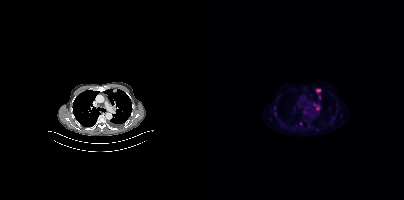
Coordinates are pixels of the whole 404×200 image, on the PET (right) panel. (showing 6 of 7 foci) PSMA-avid tumor lesion bounding boxes (x1, y1, x2, y2): x1=313 y1=103 x2=319 y2=110 | x1=316 y1=89 x2=320 y2=93 | x1=319 y1=95 x2=320 y2=99. Small PSMA-avid foci (2 to 4 PET voxels across) near (center x, center y): (300, 123) | (274, 107) | (305, 112).